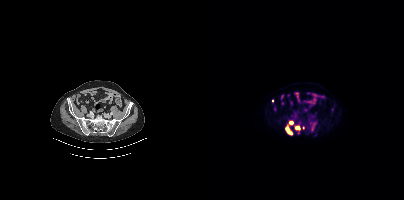
Paired axial CT (left) and PSMA PET (right), [18F]PSMA-1007 tracer. Acquired on Siemens Biograph mCT Flow 20.
Coordinates are pixels of the whole 404×200 image, on the PET (right) panel. PSMA-avid tumor lesion bounding boxes:
| # | x0 | y0 | x1 | y1 |
|---|---|---|---|---|
| 1 | 285 | 126 | 292 | 134 |
| 2 | 295 | 126 | 300 | 129 |
Small PSMA-avid foci (2 to 4 PET voxels across) near (center x, center y): (290, 122); (272, 100); (303, 127).